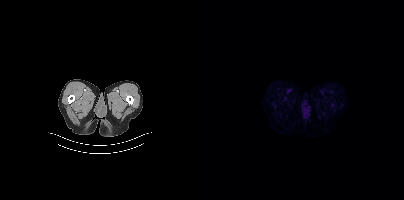
modality: PSMA PET/CT | tracer: 18F | view: axial | PET matrix: 200×200
No PSMA-avid tumor lesions on this slice.